- Two-panel axial: CT | PSMA PET, [18F]PSMA-1007 tracer
- acquired on GE Discovery 690
- slice position z = -238 mm
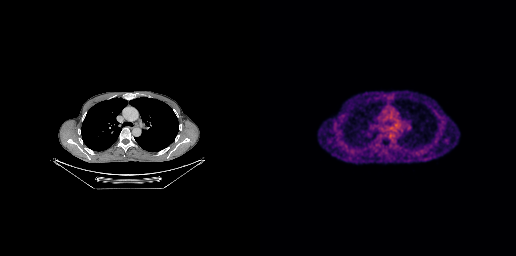
Findings: This slice has no annotated PSMA-avid lesion.